- Two-panel axial: CT | PSMA PET, [18F]PSMA-1007 tracer
- PET matrix 200×200, 4.1 mm in-plane voxel size
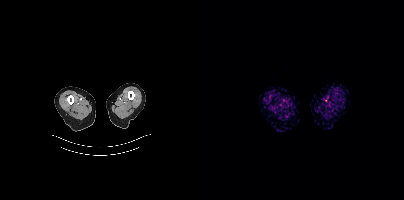
Findings: Negative for PSMA-avid disease on this slice.